- Two-panel axial: CT | PSMA PET, 18F tracer
- slice 18 of 411
- PET matrix 200×200, 4.1 mm in-plane voxel size
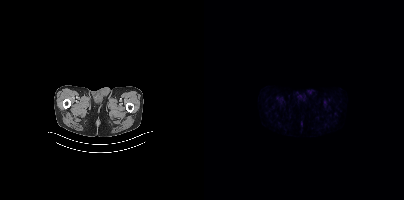
Findings: No tumor lesions annotated on this slice.